Technique: Paired axial CT (left) and PSMA PET (right), 18F-PSMA tracer. acquired on Siemens Biograph mCT Flow 20. slice 29 of 429.
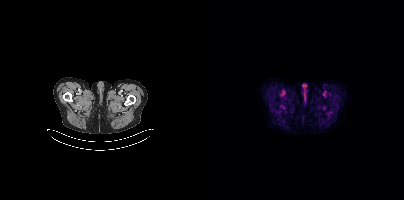
Findings: This slice has no annotated PSMA-avid lesion.